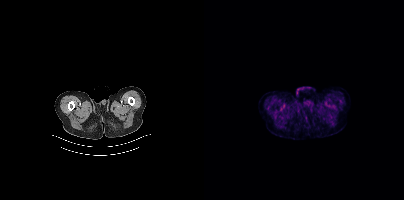
modality: PSMA PET/CT | tracer: [18F]PSMA-1007 | view: axial
This slice has no annotated PSMA-avid lesion.